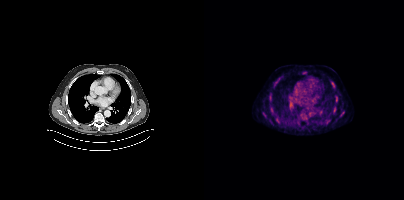
Coordinates are pixels of the whole 404×200 image, on the PET (right) panel. Small PSMA-avid foci (2 to 4 PET voxels across) near (center x, center y): (332, 82), (336, 98), (274, 85). Left: CT. Right: PSMA PET, same axial level, [18F]PSMA-1007 tracer.